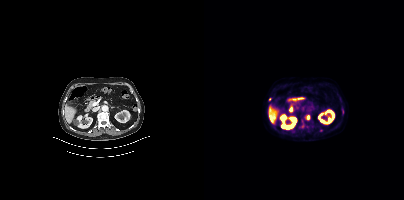
Findings: Coordinates are pixels of the whole 404×200 image, on the PET (right) panel. PSMA-avid tumor lesion bounding box (x1, y1, x2, y2): x1=304 y1=115 x2=309 y2=119. Small PSMA-avid foci (2 to 4 PET voxels across) near (center x, center y): (269, 99) / (342, 111) / (321, 130).
- Two-panel axial: CT | PSMA PET, [18F]PSMA-1007 tracer
- slice 199 of 407